Paired axial CT (left) and PSMA PET (right), 18F-PSMA tracer. Slice position z = -851 mm.
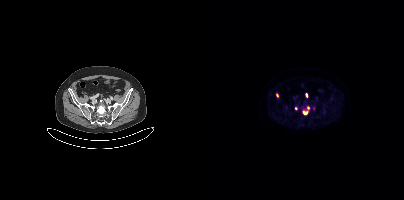
Coordinates are pixels of the whole 404×200 image, on the PET (right) panel. (showing 2 of 4 foci) PSMA-avid tumor lesion bounding box (x0, y0)-(x1, y1): (306, 93)-(307, 97). Small PSMA-avid focus (2 to 4 PET voxels across) near (center x, center y): (305, 112).